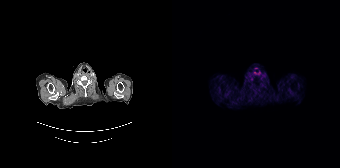
Two-panel axial: CT | PSMA PET, 68Ga-PSMA tracer. Acquired on Siemens Biograph 64-4R TruePoint. Slice position z = -712 mm. No PSMA-avid tumor lesions on this slice.